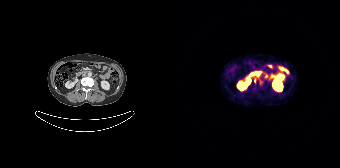
Only PSMA-avid lesion pieces thinner than 2 PET voxels on this slice (not listed).